modality: PSMA PET/CT | tracer: [18F]PSMA-1007 | view: axial
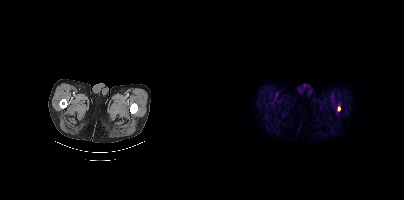
Coordinates are pixels of the whole 404×200 image, on the PET (right) panel. Small PSMA-avid focus (2 to 4 PET voxels across) near (center x, center y): (338, 108).